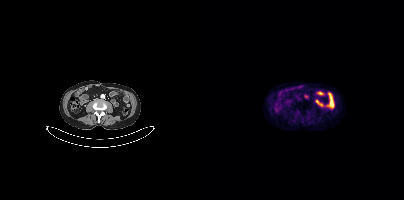
No tumor lesions annotated on this slice.